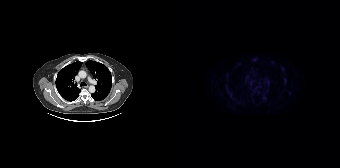
{"modality":"PSMA PET/CT","view":"axial","tracer":"[18F]PSMA-1007","image_size":[340,168],"boxes_on":"pet_panel","coord_format":"x0,y0,x1,y1","psma_avid_lesions":false}